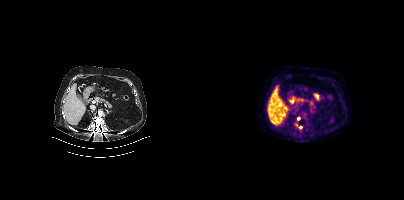
Left: CT. Right: PSMA PET, same axial level, 18F tracer. PET matrix 200×200, 4.1 mm in-plane voxel size. Coordinates are pixels of the whole 404×200 image, on the PET (right) panel. Small PSMA-avid foci (2 to 4 PET voxels across) near (center x, center y): (300, 127); (298, 118); (296, 125).